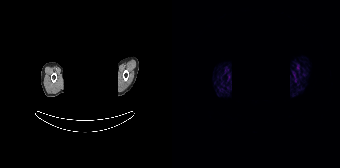
{"image_size":[340,168],"boxes_on":"pet_panel","coord_format":"x0,y0,x1,y1","psma_avid_lesions":false,"deidentification":"head region blacked out before release","modality":"PSMA PET/CT","view":"axial","tracer":"68Ga"}